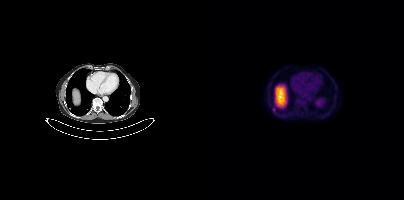
Left: CT. Right: PSMA PET, same axial level, [18F]PSMA-1007 tracer. Acquired on Siemens Biograph mCT Flow 20. PET matrix 200×200, 4.1 mm in-plane voxel size. Coordinates are pixels of the whole 404×200 image, on the PET (right) panel. Small PSMA-avid focus (2 to 4 PET voxels across) near (center x, center y): (274, 109).